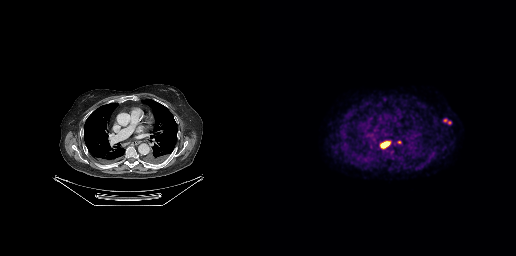
Coordinates are pixels of the whole 516×256 image, on the PET (right) panel. PSMA-avid tumor lesion bounding boxes (x0, y0)-(x1, y1): (381, 142)-(389, 148) / (397, 141)-(401, 143). Small PSMA-avid foci (2 to 4 PET voxels across) near (center x, center y): (445, 120) / (449, 122).